Left: CT. Right: PSMA PET, same axial level, 18F tracer. Slice 52 of 423.
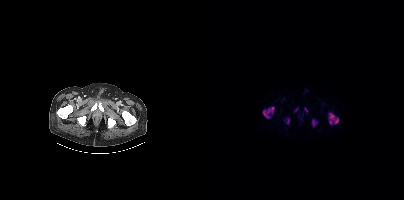
Coordinates are pixels of the whole 404×200 image, on the PET (right) panel. PSMA-avid tumor lesion bounding boxes (x0,y0,x1,y1): [328,112,338,124] [262,106,274,118] [312,119,317,127] [287,119,289,123]. Small PSMA-avid foci (2 to 4 PET voxels across) near (center x, center y): (306, 110) (296, 109).